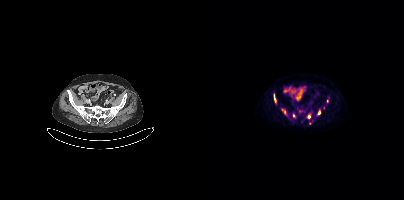
Coordinates are pixels of the whole 404×200 image, on the PET (right) panel. (showing 8 of 11 foci) PSMA-avid tumor lesion bounding boxes (x0, y0)-(x1, y1): (274, 94)-(276, 102) | (318, 110)-(320, 114) | (308, 115)-(310, 119). Small PSMA-avid foci (2 to 4 PET voxels across) near (center x, center y): (310, 123) | (299, 111) | (284, 112) | (293, 115) | (303, 109).